modality: PSMA PET/CT | tracer: 18F | view: axial | PET matrix: 200×200
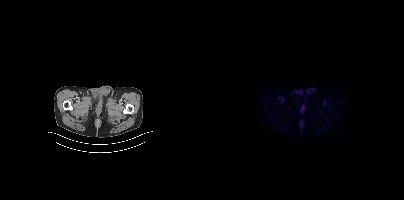
This slice has no annotated PSMA-avid lesion.